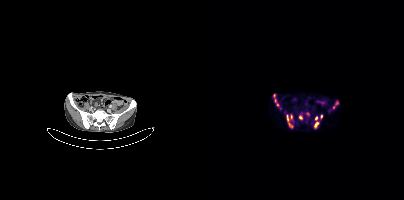
- Two-panel axial: CT | PSMA PET, [68Ga]Ga-PSMA-11 tracer
- slice position z = -1021 mm
- PET matrix 200×200, 4.1 mm in-plane voxel size
Findings: Coordinates are pixels of the whole 404×200 image, on the PET (right) panel. (showing 9 of 10 foci) PSMA-avid tumor lesion bounding boxes (x0,y0,x1,y1): [287,115,289,122]; [275,99,278,106]; [333,102,336,108]; [315,122,318,126]. Small PSMA-avid foci (2 to 4 PET voxels across) near (center x, center y): (300, 117); (274, 95); (290, 125); (316, 118); (321, 116).